Two-panel axial: CT | PSMA PET, 18F-PSMA tracer. PET matrix 200×200, 4.1 mm in-plane voxel size.
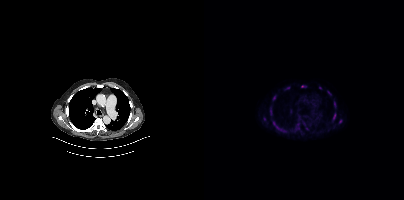
Coordinates are pixels of the whole 404×200 image, on the PET (right) panel. PSMA-avid tumor lesion bounding boxes (partial; 2 more foci not listed):
| # | x0 | y0 | x1 | y1 |
|---|---|---|---|---|
| 1 | 273 | 121 | 281 | 129 |
| 2 | 332 | 113 | 336 | 121 |
| 3 | 270 | 108 | 272 | 115 |
| 4 | 273 | 96 | 275 | 100 |
| 5 | 327 | 91 | 331 | 94 |
| 6 | 334 | 102 | 335 | 106 |
Small PSMA-avid foci (2 to 4 PET voxels across) near (center x, center y): (302, 86); (340, 121); (264, 119); (320, 87); (298, 124); (288, 87); (306, 128).